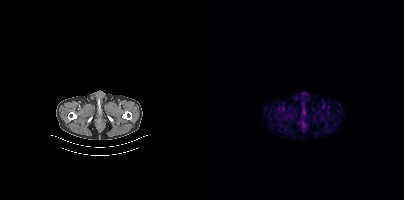
{"modality":"PSMA PET/CT","view":"axial","tracer":"[18F]PSMA-1007","image_size":[404,200],"boxes_on":"pet_panel","coord_format":"x0,y0,x1,y1","psma_avid_lesions":false}